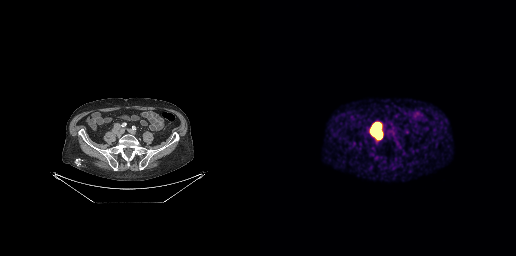
Coordinates are pixels of the whole 516×256 image, on the PET (right) panel. PSMA-avid tumor lesion bounding box (x0, y0)-(x1, y1): (372, 124)-(381, 137).